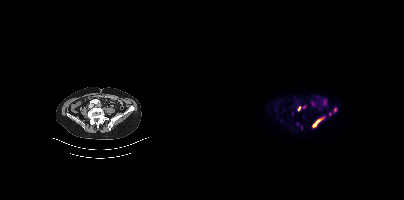
Technique: Left: CT. Right: PSMA PET, same axial level, 68Ga-PSMA tracer. acquired on Siemens Biograph mCT Flow 20. slice position z = -1392 mm.
Findings: Coordinates are pixels of the whole 404×200 image, on the PET (right) panel. PSMA-avid tumor lesion bounding boxes (x0,y0,x1,y1): [313,120,319,126]; [333,107,337,112]; [298,106,301,110]. Small PSMA-avid foci (2 to 4 PET voxels across) near (center x, center y): (304, 106); (330, 113); (322, 118); (301, 127).